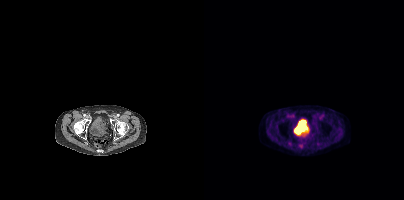
Paired axial CT (left) and PSMA PET (right), 18F tracer. Slice position z = -386 mm. PET matrix 200×200, 4.1 mm in-plane voxel size. Coordinates are pixels of the whole 404×200 image, on the PET (right) panel. Small PSMA-avid focus (2 to 4 PET voxels across) near (center x, center y): (304, 136).